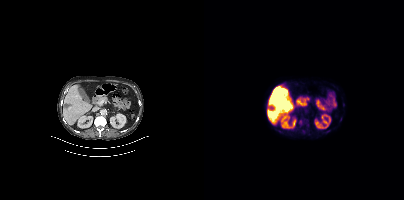
{"modality":"PSMA PET/CT","view":"axial","tracer":"18F-PSMA","image_size":[404,200],"boxes_on":"pet_panel","coord_format":"x0,y0,x1,y1","lesion_bboxes":[[299,120,301,124]],"small_foci_centers":[[343,104]]}